- Left: CT. Right: PSMA PET, same axial level, 68Ga-PSMA tracer
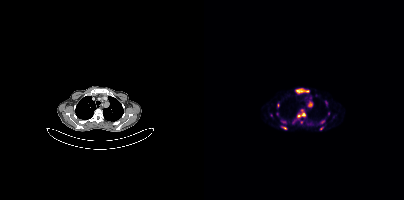
Findings: Coordinates are pixels of the whole 404×200 image, on the PET (right) panel. (showing 6 of 9 foci) PSMA-avid tumor lesion bounding box (x0, y0)-(x1, y1): (296, 89)-(309, 92). Small PSMA-avid foci (2 to 4 PET voxels across) near (center x, center y): (310, 102); (303, 114); (278, 105); (284, 128); (299, 115).